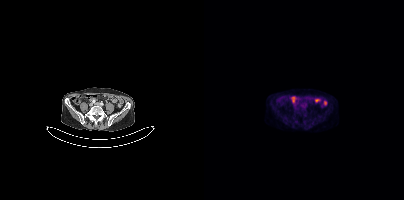
{"modality":"PSMA PET/CT","view":"axial","tracer":"18F","image_size":[404,200],"boxes_on":"pet_panel","coord_format":"x0,y0,x1,y1","psma_avid_lesions":false}